Technique: Paired axial CT (left) and PSMA PET (right), [18F]PSMA-1007 tracer. acquired on Siemens Biograph mCT Flow 20. slice 187 of 403. PET matrix 200×200, 4.1 mm in-plane voxel size.
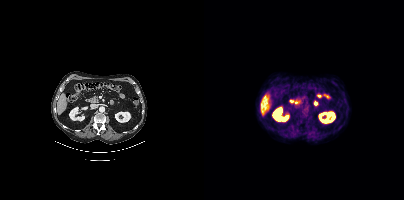
Findings: This slice has no annotated PSMA-avid lesion.